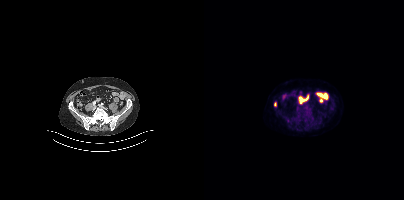
Coordinates are pixels of the whole 404×200 image, on the PET (right) panel. PSMA-avid tumor lesion bounding box (x0, y0)-(x1, y1): (274, 102)-(276, 106).
modality: PSMA PET/CT | tracer: 18F | view: axial